- Two-panel axial: CT | PSMA PET, 18F tracer
- slice position z = -1124 mm
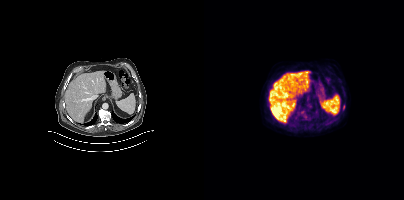
Findings: Coordinates are pixels of the whole 404×200 image, on the PET (right) panel. PSMA-avid tumor lesion bounding box (x0, y0)-(x1, y1): (343, 105)-(344, 109). Small PSMA-avid focus (2 to 4 PET voxels across) near (center x, center y): (269, 89).